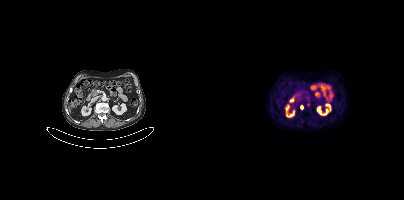
Left: CT. Right: PSMA PET, same axial level, [18F]PSMA-1007 tracer. Acquired on Siemens Biograph mCT Flow 20. PET matrix 200×200, 4.1 mm in-plane voxel size. Coordinates are pixels of the whole 404×200 image, on the PET (right) panel. Small PSMA-avid focus (2 to 4 PET voxels across) near (center x, center y): (301, 107).